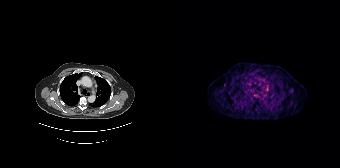
Findings: Coordinates are pixels of the whole 340×168 image, on the PET (right) panel. PSMA-avid tumor lesion bounding box (x0, y0)-(x1, y1): (265, 86)-(268, 91).
Technique: Two-panel axial: CT | PSMA PET, 68Ga tracer. PET matrix 168×168, 4.1 mm in-plane voxel size.